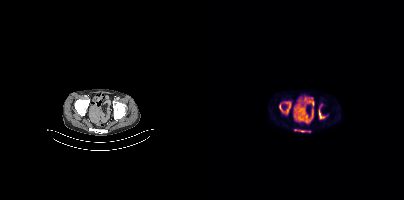
Coordinates are pixels of the whole 404×200 image, on the PET (right) panel. PSMA-avid tumor lesion bounding boxes (x1, y1, x2, y2): x1=279 y1=101 x2=291 y2=114 | x1=294 y1=129 x2=306 y2=132 | x1=319 y1=110 x2=324 y2=118. Small PSMA-avid foci (2 to 4 PET voxels across) near (center x, center y): (321, 105) | (309, 131).